modality: PSMA PET/CT | tracer: [18F]PSMA-1007 | view: axial
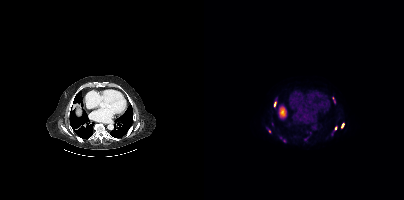
Coordinates are pixels of the whole 404×200 image, on the PET (right) panel. (showing 5 of 7 foci) PSMA-avid tumor lesion bounding boxes (x1, y1, x2, y2): x1=274 y1=102 x2=276 y2=106; x1=341 y1=123 x2=344 y2=127. Small PSMA-avid foci (2 to 4 PET voxels across) near (center x, center y): (269, 131); (335, 128); (284, 140).